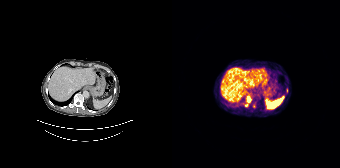
{"modality":"PSMA PET/CT","view":"axial","tracer":"68Ga-PSMA","image_size":[340,168],"boxes_on":"pet_panel","coord_format":"x0,y0,x1,y1","lesion_bboxes":[[246,96,250,105]]}